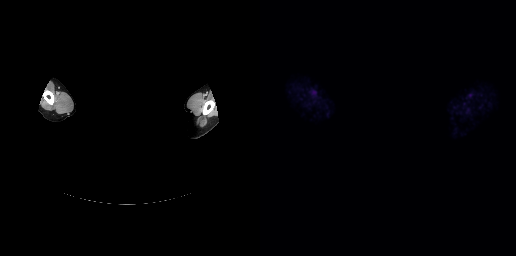
Technique: Two-panel axial: CT | PSMA PET, [18F]PSMA-1007 tracer. slice 258 of 263.
Note: Face de-identified by blanking a block of the head.
Findings: This slice has no annotated PSMA-avid lesion.